modality: PSMA PET/CT | tracer: [18F]PSMA-1007 | view: axial
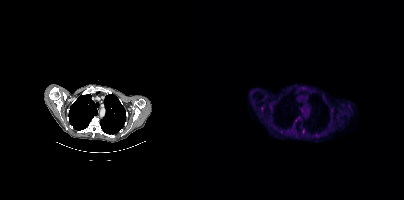
Only PSMA-avid lesion pieces thinner than 2 PET voxels on this slice (not listed).